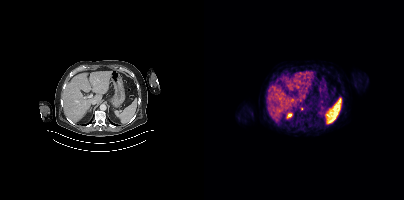
modality: PSMA PET/CT | tracer: [68Ga]Ga-PSMA-11 | view: axial | PET matrix: 200×200
Coordinates are pixels of the whole 404×200 image, on the PET (right) panel. Small PSMA-avid focus (2 to 4 PET voxels across) near (center x, center y): (301, 108).